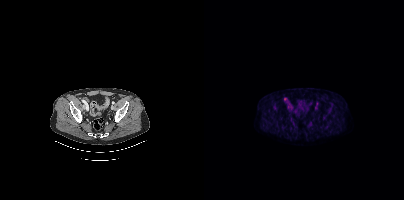
Left: CT. Right: PSMA PET, same axial level, 18F tracer. Coordinates are pixels of the whole 404×200 image, on the PET (right) panel. Small PSMA-avid focus (2 to 4 PET voxels across) near (center x, center y): (285, 98).